modality: PSMA PET/CT | tracer: 18F-PSMA | view: axial
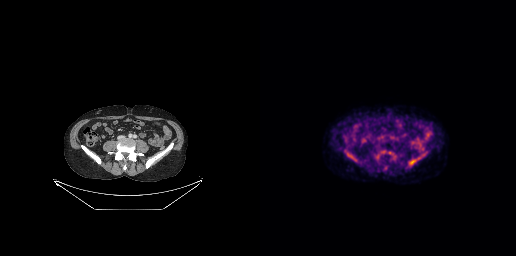
Coordinates are pixels of the whole 516×256 image, on the PET (right) panel. PSMA-avid tumor lesion bounding box (x1, y1, x2, y2): x1=409 y1=159 x2=416 y2=165.